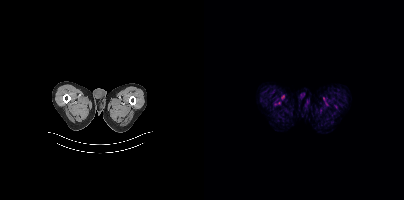
Technique: Paired axial CT (left) and PSMA PET (right), [18F]PSMA-1007 tracer. acquired on Siemens Biograph mCT Flow 20. slice 13 of 401.
Findings: No PSMA-avid tumor lesions on this slice.